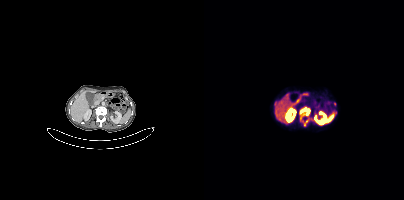
Coordinates are pixels of the whole 404×200 image, on the PET (right) panel. PSMA-avid tumor lesion bounding boxes (x0,y0,x1,y1): [300,107,310,118]; [304,120,308,125]. Small PSMA-avid focus (2 to 4 PET voxels across) near (center x, center y): (334, 103).